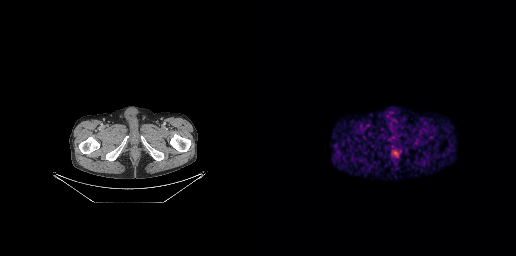
This slice has no annotated PSMA-avid lesion.